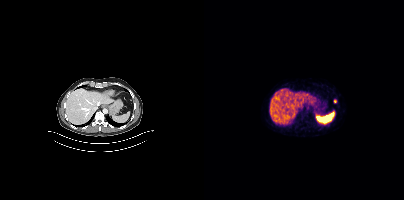
Coordinates are pixels of the whole 404×200 image, on the PET (right) panel. Small PSMA-avid focus (2 to 4 PET voxels across) near (center x, center y): (335, 101).